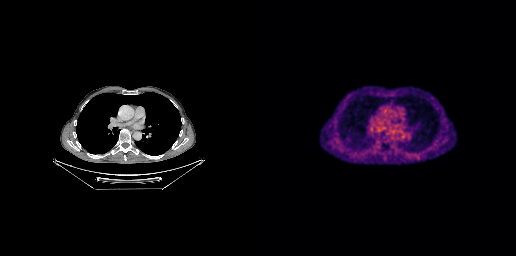
Technique: Two-panel axial: CT | PSMA PET, [18F]PSMA-1007 tracer. slice 176 of 263. PET matrix 256×256, 2.7 mm in-plane voxel size.
Findings: No PSMA-avid tumor lesions on this slice.